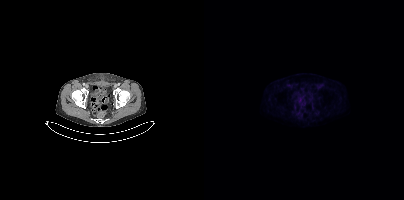
No tumor lesions annotated on this slice.